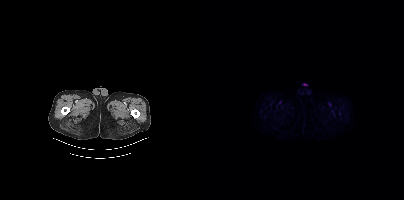
- Two-panel axial: CT | PSMA PET, [18F]PSMA-1007 tracer
- slice 33 of 450
- PET matrix 200×200, 4.1 mm in-plane voxel size
Findings: No PSMA-avid tumor lesions on this slice.